Technique: Left: CT. Right: PSMA PET, same axial level, [18F]PSMA-1007 tracer. slice 280 of 435.
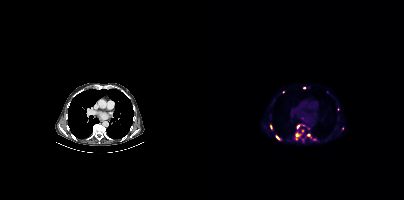
Findings: Coordinates are pixels of the whole 404×200 image, on the PET (right) panel. (showing 10 of 13 foci) PSMA-avid tumor lesion bounding boxes (x0, y0)-(x1, y1): (295, 133)-(300, 139); (276, 135)-(279, 139). Small PSMA-avid foci (2 to 4 PET voxels across) near (center x, center y): (271, 126); (297, 126); (303, 130); (342, 128); (283, 91); (308, 134); (304, 87); (314, 138).